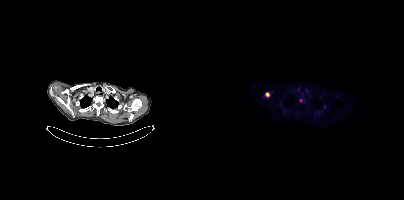
Left: CT. Right: PSMA PET, same axial level, [18F]PSMA-1007 tracer. Acquired on Siemens Biograph mCT Flow 20. PET matrix 200×200, 4.1 mm in-plane voxel size. Coordinates are pixels of the whole 404×200 image, on the PET (right) panel. PSMA-avid tumor lesion bounding box (x0,y0,x1,y1): [265,92,269,97]. Small PSMA-avid focus (2 to 4 PET voxels across) near (center x, center y): (300, 100).